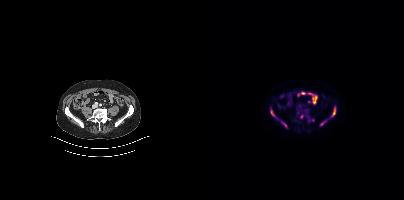
Two-panel axial: CT | PSMA PET, 18F tracer. Slice 112 of 395. Coordinates are pixels of the whole 404×200 image, on the PET (right) panel. (showing 7 of 8 foci) PSMA-avid tumor lesion bounding boxes (x0,y0,x1,y1): [332,107,335,116], [270,110,274,116], [308,118,313,121], [281,121,286,127], [320,121,323,125]. Small PSMA-avid foci (2 to 4 PET voxels across) near (center x, center y): (301, 115), (307, 116).